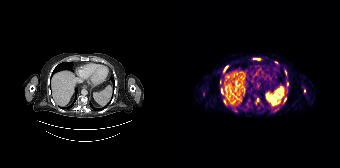
Coordinates are pixels of the whole 340×168 image, on the PET (right) panel. PSMA-avid tumor lesion bounding boxes (x0, y0)-(x1, y1): (224, 65)-(228, 71) / (254, 58)-(260, 59) / (224, 101)-(226, 105) / (221, 89)-(222, 93) / (284, 97)-(286, 101). Small PSMA-avid foci (2 to 4 PET voxels across) near (center x, center y): (220, 81) / (287, 84) / (257, 100) / (276, 62) / (285, 72) / (304, 90).